Two-panel axial: CT | PSMA PET, [68Ga]Ga-PSMA-11 tracer. PET matrix 200×200, 4.1 mm in-plane voxel size.
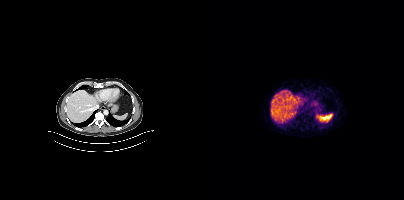
Negative for PSMA-avid disease on this slice.